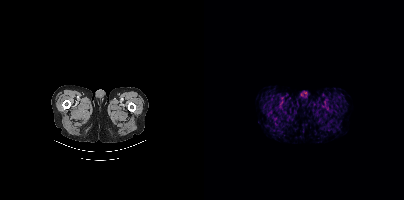
Two-panel axial: CT | PSMA PET, 18F tracer. Acquired on Siemens Biograph mCT Flow 20. Negative for PSMA-avid disease on this slice.